- Paired axial CT (left) and PSMA PET (right), 68Ga-PSMA tracer
- acquired on Siemens Biograph mCT Flow 20
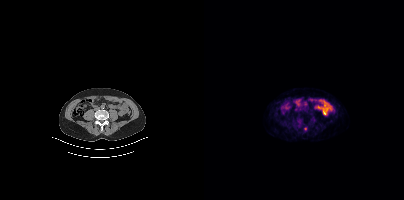
Findings: Coordinates are pixels of the whole 404×200 image, on the PET (right) panel. Small PSMA-avid focus (2 to 4 PET voxels across) near (center x, center y): (305, 128).